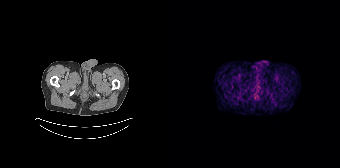
modality: PSMA PET/CT | tracer: 68Ga | view: axial
No tumor lesions annotated on this slice.